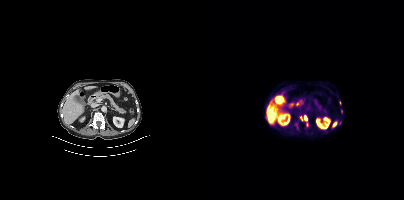
Left: CT. Right: PSMA PET, same axial level, [18F]PSMA-1007 tracer. Acquired on Siemens Biograph mCT Flow 20. Slice position z = -666 mm. PET matrix 200×200, 4.1 mm in-plane voxel size. Coordinates are pixels of the whole 404×200 image, on the PET (right) panel. (showing 4 of 5 foci) PSMA-avid tumor lesion bounding box (x0,y0,x1,y1): [300,115,308,126]. Small PSMA-avid foci (2 to 4 PET voxels across) near (center x, center y): (341, 111); (340, 123); (296, 126).